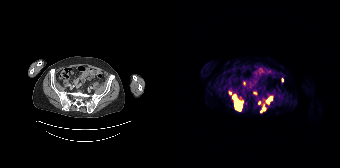
Left: CT. Right: PSMA PET, same axial level, [68Ga]Ga-PSMA-11 tracer. Slice position z = -706 mm.
Coordinates are pixels of the whole 340×168 image, on the PET (right) panel. PSMA-avid tumor lesion bounding boxes:
| # | x0 | y0 | x1 | y1 |
|---|---|---|---|---|
| 1 | 232 | 94 | 241 | 110 |
| 2 | 266 | 97 | 272 | 103 |
| 3 | 260 | 108 | 264 | 112 |
Small PSMA-avid foci (2 to 4 PET voxels across) near (center x, center y): (282, 79); (230, 93); (244, 83); (259, 102).